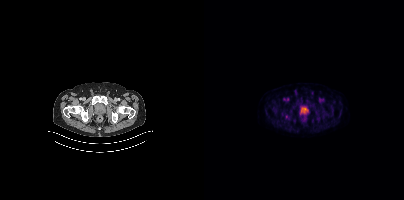
Technique: Left: CT. Right: PSMA PET, same axial level, 18F-PSMA tracer. slice position z = -894 mm. PET matrix 200×200, 4.1 mm in-plane voxel size.
Findings: Coordinates are pixels of the whole 404×200 image, on the PET (right) panel. Small PSMA-avid focus (2 to 4 PET voxels across) near (center x, center y): (286, 116).